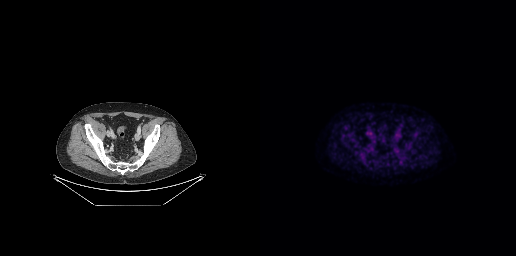
No tumor lesions annotated on this slice. Left: CT. Right: PSMA PET, same axial level, [18F]PSMA-1007 tracer.